Paired axial CT (left) and PSMA PET (right), 18F-PSMA tracer. PET matrix 200×200, 4.1 mm in-plane voxel size.
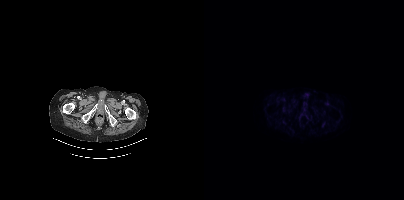
Negative for PSMA-avid disease on this slice.